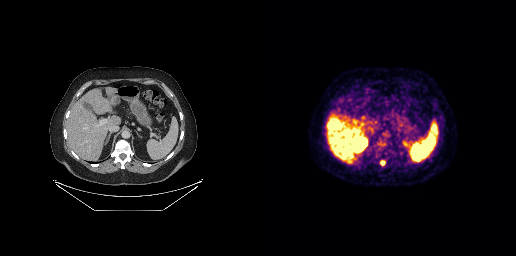
Coordinates are pixels of the whole 516×256 image, on the PET (right) panel. Small PSMA-avid focus (2 to 4 PET voxels across) near (center x, center y): (382, 162). Left: CT. Right: PSMA PET, same axial level, [18F]PSMA-1007 tracer. Slice 153 of 263.